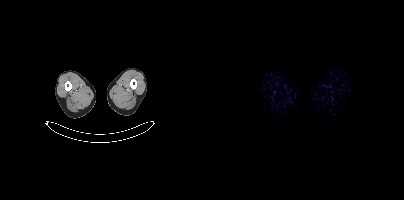
No PSMA-avid tumor lesions on this slice.